Technique: Left: CT. Right: PSMA PET, same axial level, 18F-PSMA tracer. acquired on GE Discovery 690. PET matrix 256×256, 2.7 mm in-plane voxel size.
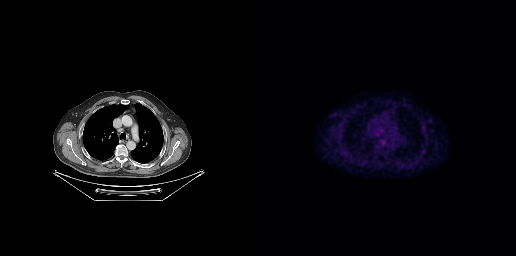
Findings: Only PSMA-avid lesion pieces thinner than 2 PET voxels on this slice (not listed).